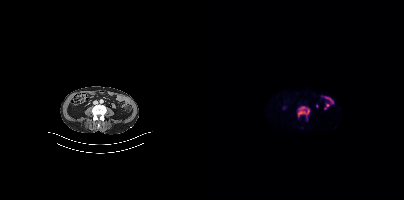
Coordinates are pixels of the whole 404×200 image, on the PET (right) panel. PSMA-avid tumor lesion bounding box (x1, y1, x2, y2): x1=298 y1=106 x2=309 y2=116.